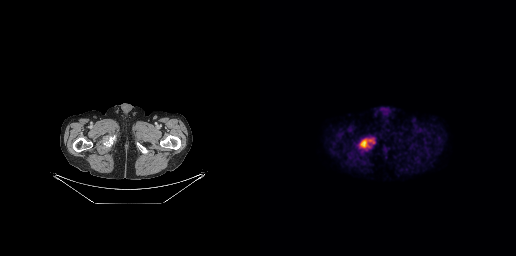
- Paired axial CT (left) and PSMA PET (right), [18F]PSMA-1007 tracer
- acquired on GE Discovery 690
Findings: Coordinates are pixels of the whole 516×256 image, on the PET (right) panel. PSMA-avid tumor lesion bounding box (x1, y1, x2, y2): x1=359 y1=138 x2=375 y2=149.